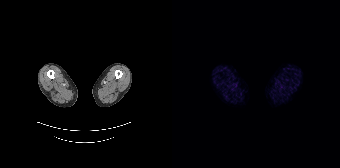
{"modality":"PSMA PET/CT","view":"axial","tracer":"68Ga","image_size":[340,168],"boxes_on":"pet_panel","coord_format":"x0,y0,x1,y1","psma_avid_lesions":false}